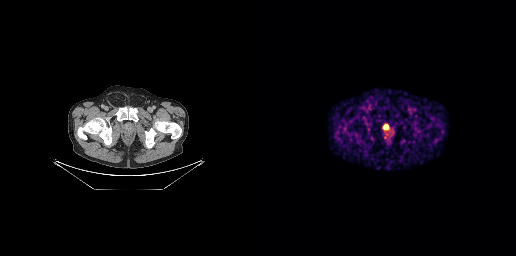
Technique: Left: CT. Right: PSMA PET, same axial level, [68Ga]Ga-PSMA-11 tracer. PET matrix 256×256, 2.7 mm in-plane voxel size.
Findings: Coordinates are pixels of the whole 516×256 image, on the PET (right) panel. PSMA-avid tumor lesion bounding box (x1, y1, x2, y2): x1=383 y1=124 x2=388 y2=129.